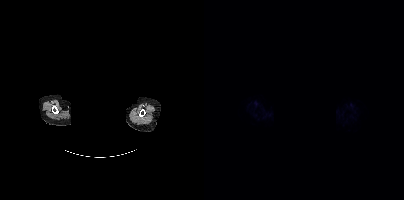
{"modality":"PSMA PET/CT","view":"axial","tracer":"18F-PSMA","image_size":[404,200],"boxes_on":"pet_panel","coord_format":"x0,y0,x1,y1","psma_avid_lesions":false,"deidentification":"head region blacked out before release"}